Two-panel axial: CT | PSMA PET, [18F]PSMA-1007 tracer. Slice 127 of 425.
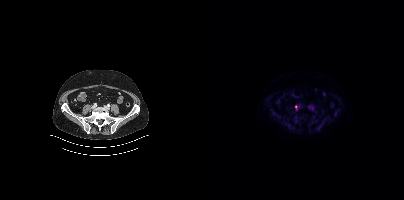
Coordinates are pixels of the whole 404×200 image, on the PET (right) panel. Small PSMA-avid focus (2 to 4 PET voxels across) near (center x, center y): (295, 106).